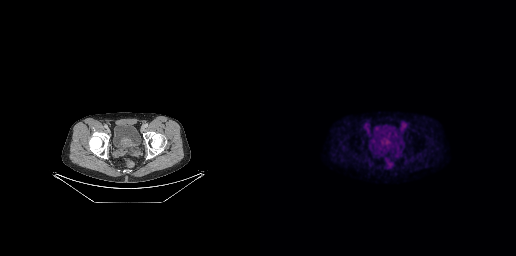
modality: PSMA PET/CT | tracer: 18F | view: axial | PET matrix: 256×256
Coordinates are pixels of the whole 516×256 image, on the PET (right) panel. PSMA-avid tumor lesion bounding box (x0, y0)-(x1, y1): (378, 134)-(391, 149). Small PSMA-avid focus (2 to 4 PET voxels across) near (center x, center y): (383, 150).